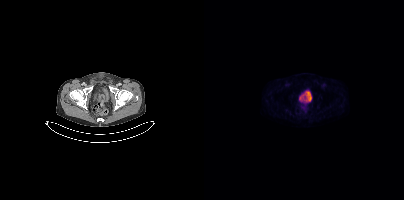
This slice has no annotated PSMA-avid lesion.